Technique: Two-panel axial: CT | PSMA PET, [18F]PSMA-1007 tracer. slice position z = -1493 mm. PET matrix 200×200, 4.1 mm in-plane voxel size.
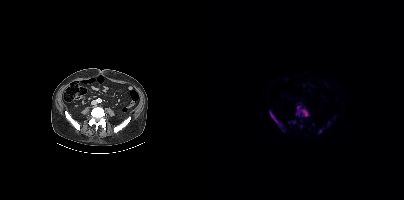
Findings: Coordinates are pixels of the whole 404×200 image, on the PET (right) panel. PSMA-avid tumor lesion bounding boxes (x0, y0)-(x1, y1): (296, 106)-(308, 116); (270, 112)-(282, 129). Small PSMA-avid foci (2 to 4 PET voxels across) near (center x, center y): (294, 121); (319, 131).